Technique: Left: CT. Right: PSMA PET, same axial level, 68Ga tracer.
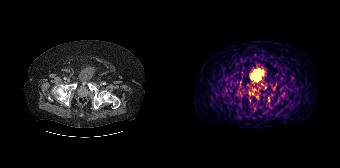
Findings: Coordinates are pixels of the whole 340×168 image, on the PET (right) panel. (showing 2 of 3 foci) PSMA-avid tumor lesion bounding box (x1, y1, x2, y2): x1=252 y1=88 x2=260 y2=94. Small PSMA-avid focus (2 to 4 PET voxels across) near (center x, center y): (252, 93).